- Two-panel axial: CT | PSMA PET, 18F-PSMA tracer
- slice 288 of 381
- PET matrix 200×200, 4.1 mm in-plane voxel size
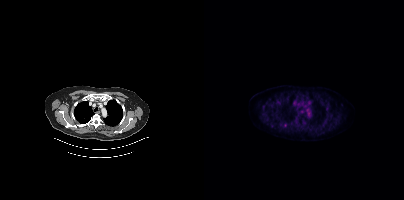
Findings: This slice has no annotated PSMA-avid lesion.